Left: CT. Right: PSMA PET, same axial level, 18F tracer. Acquired on Siemens Biograph mCT Flow 20.
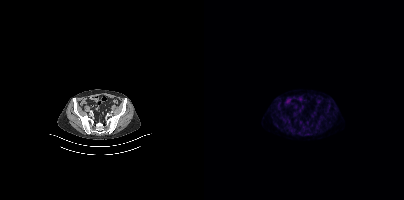
Negative for PSMA-avid disease on this slice.